Technique: Two-panel axial: CT | PSMA PET, 18F-PSMA tracer. acquired on Siemens Biograph mCT Flow 20. slice 206 of 393.
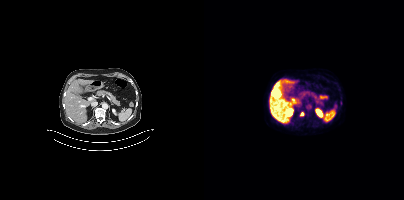
Findings: Coordinates are pixels of the whole 404×200 image, on the PET (right) panel. (showing 1 of 2 foci) Small PSMA-avid focus (2 to 4 PET voxels across) near (center x, center y): (302, 114).